modality: PSMA PET/CT | tracer: [18F]PSMA-1007 | view: axial
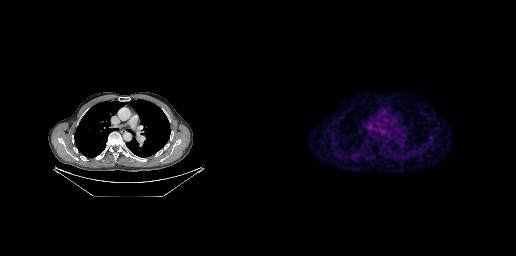
Coordinates are pixels of the whole 516×256 image, on the PET (right) panel. PSMA-avid tumor lesion bounding box (x1, y1, x2, y2): x1=365 y1=124 x2=371 y2=130.